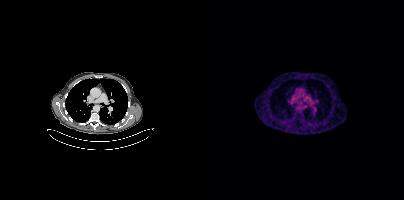
Findings: No tumor lesions annotated on this slice.
Technique: Paired axial CT (left) and PSMA PET (right), 68Ga-PSMA tracer. acquired on Siemens Biograph mCT Flow 20. PET matrix 200×200, 4.1 mm in-plane voxel size.